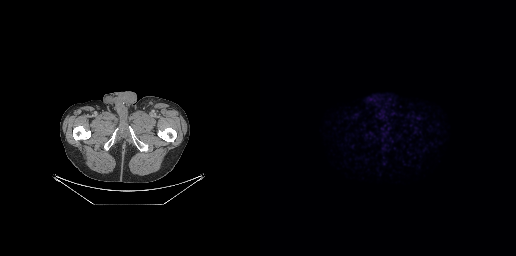
Left: CT. Right: PSMA PET, same axial level, 18F tracer. Slice 38 of 263. No PSMA-avid tumor lesions on this slice.